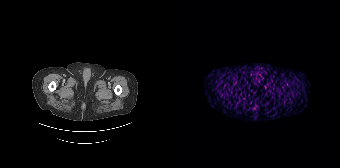
No tumor lesions annotated on this slice.